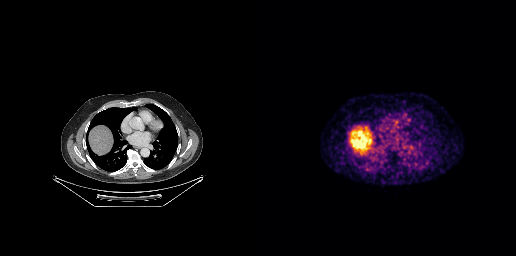
No PSMA-avid tumor lesions on this slice.